- Paired axial CT (left) and PSMA PET (right), 68Ga tracer
- PET matrix 256×256, 2.7 mm in-plane voxel size
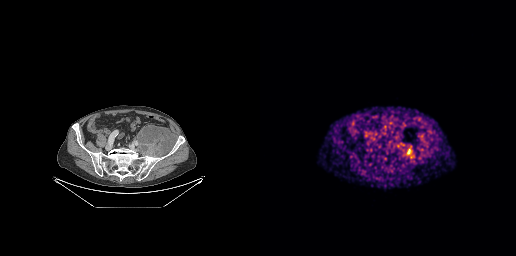
Findings: Coordinates are pixels of the whole 516×256 image, on the PET (right) panel. PSMA-avid tumor lesion bounding box (x0,y0,x1,y1): [403,146,414,158].